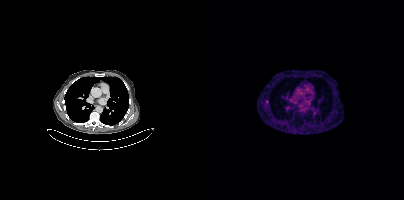
modality: PSMA PET/CT | tracer: [68Ga]Ga-PSMA-11 | view: axial | PET matrix: 200×200
Coordinates are pixels of the whole 404×200 image, on the PET (right) panel. Small PSMA-avid focus (2 to 4 PET voxels across) near (center x, center y): (266, 101).